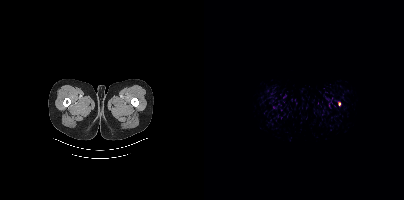
Two-panel axial: CT | PSMA PET, [18F]PSMA-1007 tracer. Slice position z = -1124 mm. PET matrix 200×200, 4.1 mm in-plane voxel size. Coordinates are pixels of the whole 404×200 image, on the PET (right) panel. PSMA-avid tumor lesion bounding box (x1, y1, x2, y2): x1=338 y1=101 x2=340 y2=106.